Technique: Paired axial CT (left) and PSMA PET (right), [18F]PSMA-1007 tracer. acquired on Siemens Biograph mCT Flow 20. slice position z = -8 mm. PET matrix 200×200, 4.1 mm in-plane voxel size.
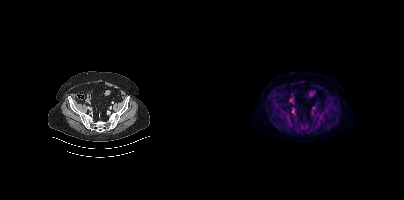
Findings: Coordinates are pixels of the whole 404×200 image, on the PET (right) panel. Small PSMA-avid focus (2 to 4 PET voxels across) near (center x, center y): (292, 111).